Technique: Left: CT. Right: PSMA PET, same axial level, 68Ga-PSMA tracer. acquired on GE Discovery 690. slice 188 of 263. PET matrix 256×256, 2.7 mm in-plane voxel size.
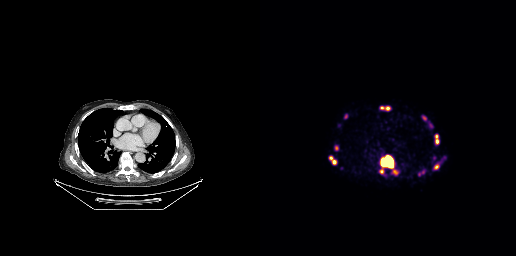
Findings: Coordinates are pixels of the whole 516×256 image, on the PET (right) panel. PSMA-avid tumor lesion bounding boxes (x0,y0,x1,y1): [381,156,392,167]; [435,134,439,144]; [379,169,384,174]; [422,115,426,120]; [344,114,347,118]; [335,146,338,150]; [380,106,384,109]. Small PSMA-avid foci (2 to 4 PET voxels across) near (center x, center y): (430, 125); (334, 161); (436, 166); (387, 108); (395, 172); (331, 158).